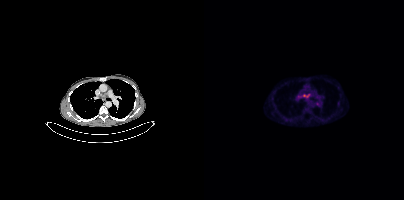
Technique: Two-panel axial: CT | PSMA PET, [18F]PSMA-1007 tracer.
Findings: Coordinates are pixels of the whole 404×200 image, on the PET (right) panel. (showing 3 of 4 foci) PSMA-avid tumor lesion bounding box (x0, y0)-(x1, y1): (297, 95)-(300, 99). Small PSMA-avid foci (2 to 4 PET voxels across) near (center x, center y): (317, 103); (307, 95).